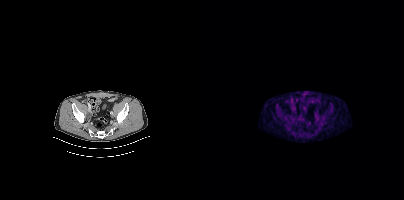
{"modality":"PSMA PET/CT","view":"axial","tracer":"18F","image_size":[404,200],"boxes_on":"pet_panel","coord_format":"x0,y0,x1,y1","partial":true,"lesion_bboxes":[]}